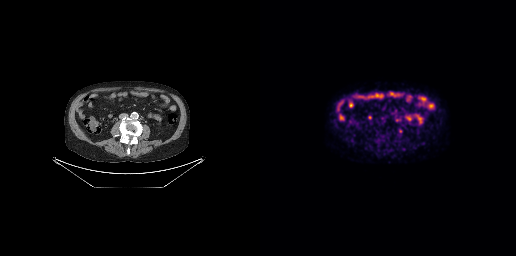
{"image_size":[516,256],"boxes_on":"pet_panel","coord_format":"x0,y0,x1,y1","partial":true,"lesion_bboxes":[],"modality":"PSMA PET/CT","view":"axial","tracer":"18F"}